modality: PSMA PET/CT | tracer: [18F]PSMA-1007 | view: axial | PET matrix: 200×200
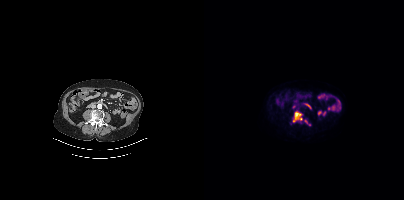
Coordinates are pixels of the whole 404×200 image, on the PET (right) panel. PSMA-avid tumor lesion bounding boxes (x0,y0,x1,y1): [292,110,302,122] [304,119,310,125]. Small PSMA-avid focus (2 to 4 PET voxels across) near (center x, center y): (290, 124).